- Two-panel axial: CT | PSMA PET, 18F-PSMA tracer
- acquired on Siemens Biograph mCT Flow 20
- PET matrix 200×200, 4.1 mm in-plane voxel size
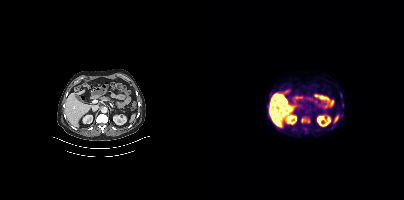
Findings: Coordinates are pixels of the whole 404×200 image, on the PET (right) panel. (showing 2 of 5 foci) PSMA-avid tumor lesion bounding boxes (x1, y1, x2, y2): x1=301 y1=117 x2=310 y2=123; x1=304 y1=129 x2=308 y2=133.